Technique: Paired axial CT (left) and PSMA PET (right), 18F tracer. acquired on Siemens Biograph mCT Flow 20. slice position z = -530 mm.
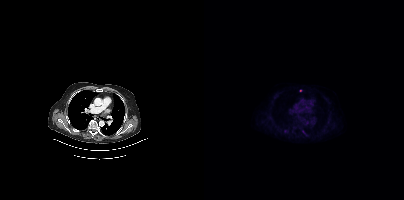
Findings: Coordinates are pixels of the whole 404×200 image, on the PET (right) panel. Small PSMA-avid focus (2 to 4 PET voxels across) near (center x, center y): (300, 90).